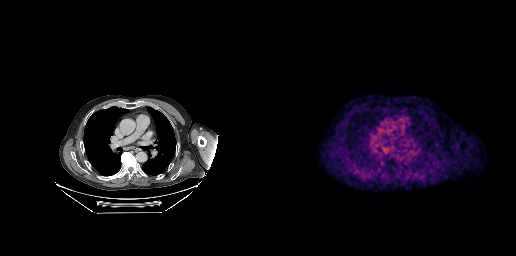
Negative for PSMA-avid disease on this slice.